- Paired axial CT (left) and PSMA PET (right), 68Ga-PSMA tracer
- acquired on Siemens Biograph mCT Flow 20
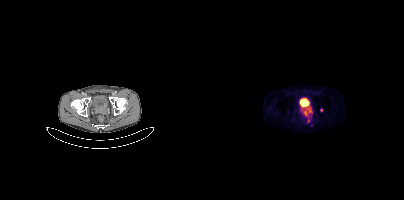
Findings: Coordinates are pixels of the whole 404×200 image, on the PET (right) panel. PSMA-avid tumor lesion bounding box (x0, y0)-(x1, y1): (301, 106)-(312, 115). Small PSMA-avid foci (2 to 4 PET voxels across) near (center x, center y): (308, 120); (321, 109).